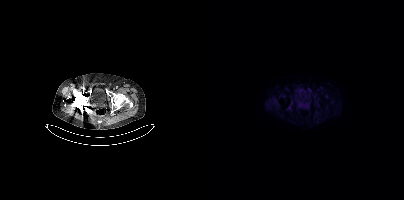
This slice has no annotated PSMA-avid lesion.